Left: CT. Right: PSMA PET, same axial level, 18F tracer. Acquired on Siemens Biograph mCT Flow 20. PET matrix 200×200, 4.1 mm in-plane voxel size.
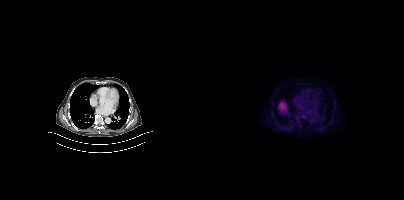
No tumor lesions annotated on this slice.